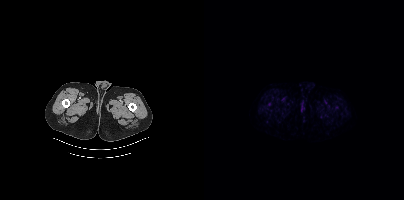
Paired axial CT (left) and PSMA PET (right), [18F]PSMA-1007 tracer. Acquired on Siemens Biograph mCT Flow 20. PET matrix 200×200, 4.1 mm in-plane voxel size. This slice has no annotated PSMA-avid lesion.